- Two-panel axial: CT | PSMA PET, 68Ga tracer
- PET matrix 256×256, 2.7 mm in-plane voxel size
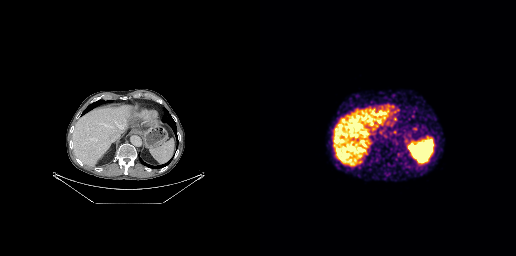
Findings: No PSMA-avid tumor lesions on this slice.